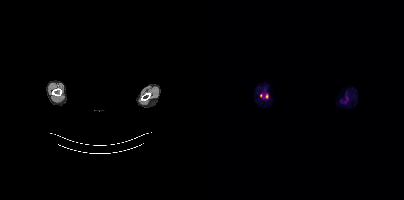
{"image_size":[404,200],"boxes_on":"pet_panel","coord_format":"x0,y0,x1,y1","psma_avid_lesions":false,"modality":"PSMA PET/CT","view":"axial","tracer":"[18F]PSMA-1007","deidentification":"privacy mask over head"}